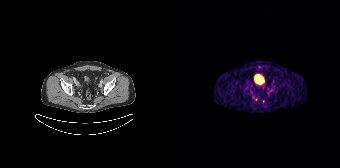
Only PSMA-avid lesion pieces thinner than 2 PET voxels on this slice (not listed).
modality: PSMA PET/CT | tracer: 68Ga | view: axial | PET matrix: 168×168